Two-panel axial: CT | PSMA PET, [18F]PSMA-1007 tracer.
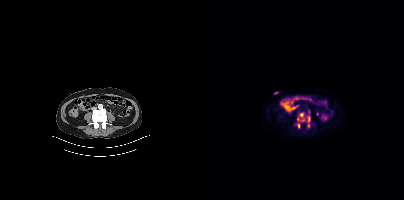
Coordinates are pixels of the whole 404×200 image, on the PET (right) panel. (showing 5 of 6 foci) PSMA-avid tumor lesion bounding box (x1, y1, x2, y2): x1=308 y1=116 x2=309 y2=121. Small PSMA-avid foci (2 to 4 PET voxels across) near (center x, center y): (301, 114) / (298, 125) / (297, 119) / (308, 125).